Two-panel axial: CT | PSMA PET, 18F-PSMA tracer. Acquired on Siemens Biograph mCT Flow 20. Slice position z = 1332 mm.
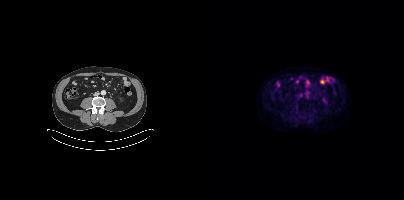
Only PSMA-avid lesion pieces thinner than 2 PET voxels on this slice (not listed).